Technique: Two-panel axial: CT | PSMA PET, [68Ga]Ga-PSMA-11 tracer. acquired on Siemens Biograph mCT Flow 20.
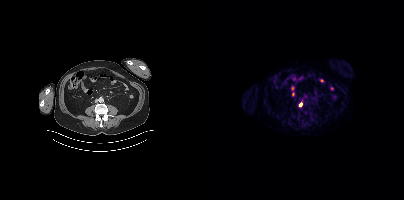
Findings: Coordinates are pixels of the whole 404×200 image, on the PET (right) panel. Small PSMA-avid focus (2 to 4 PET voxels across) near (center x, center y): (300, 104).